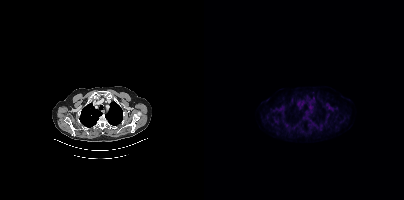
Negative for PSMA-avid disease on this slice.